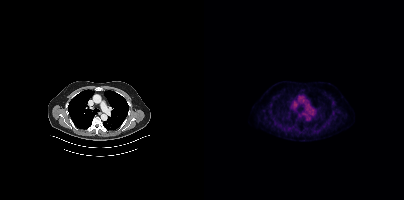
Two-panel axial: CT | PSMA PET, 18F tracer. Slice position z = -1151 mm. Only PSMA-avid lesion pieces thinner than 2 PET voxels on this slice (not listed).